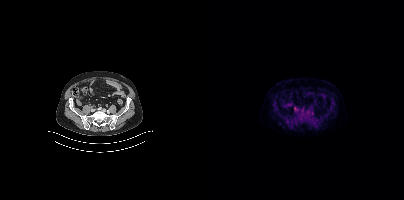
Two-panel axial: CT | PSMA PET, 18F-PSMA tracer. Acquired on Siemens Biograph mCT Flow 20. Coordinates are pixels of the whole 404×200 image, on the PET (right) panel. PSMA-avid tumor lesion bounding box (x0,y0,x1,y1): [294,107,297,111].